Technique: Left: CT. Right: PSMA PET, same axial level, 18F-PSMA tracer. acquired on Siemens Biograph mCT Flow 20. slice 109 of 397.
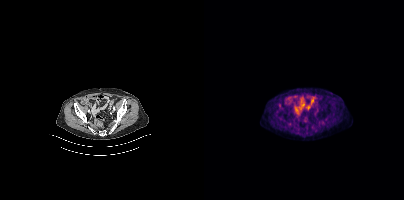
Findings: Negative for PSMA-avid disease on this slice.